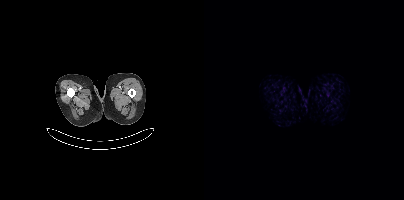
Technique: Left: CT. Right: PSMA PET, same axial level, 18F-PSMA tracer.
Findings: No tumor lesions annotated on this slice.